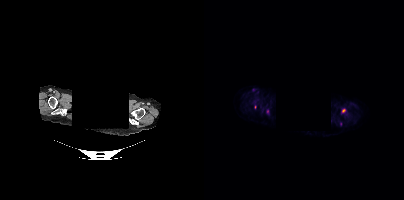
{"image_size":[404,200],"boxes_on":"pet_panel","coord_format":"x0,y0,x1,y1","partial":true,"lesion_bboxes":[],"small_foci_centers":[[343,110],[267,111]],"modality":"PSMA PET/CT","view":"axial","tracer":"18F","redaction":"facial region redacted"}